Technique: Paired axial CT (left) and PSMA PET (right), [68Ga]Ga-PSMA-11 tracer. acquired on Siemens Biograph mCT Flow 20. slice position z = -1322 mm. PET matrix 200×200, 4.1 mm in-plane voxel size.
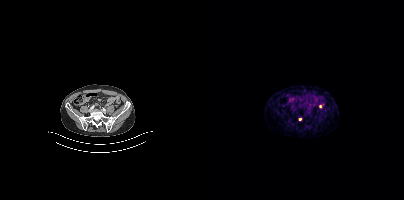
Findings: Coordinates are pixels of the whole 404×200 image, on the PET (right) panel. Small PSMA-avid foci (2 to 4 PET voxels across) near (center x, center y): (300, 119); (320, 106).